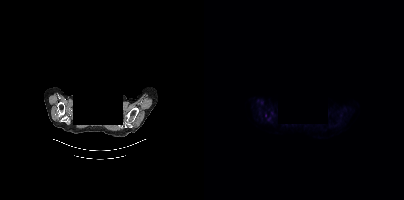
- a rectangle over the head was blacked out to remove identifiable facial features
- Two-panel axial: CT | PSMA PET, 18F-PSMA tracer
- acquired on Siemens Biograph mCT Flow 20
- slice position z = -406 mm
- PET matrix 200×200, 4.1 mm in-plane voxel size
Findings: Coordinates are pixels of the whole 404×200 image, on the PET (right) panel. Small PSMA-avid foci (2 to 4 PET voxels across) near (center x, center y): (265, 115); (271, 121).